Technique: Two-panel axial: CT | PSMA PET, [18F]PSMA-1007 tracer. acquired on Siemens Biograph mCT Flow 20. PET matrix 200×200, 4.1 mm in-plane voxel size.
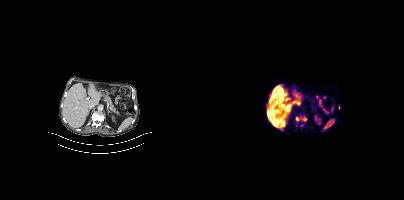
Findings: Coordinates are pixels of the whole 404×200 image, on the PET (right) panel. (showing 2 of 3 foci) PSMA-avid tumor lesion bounding box (x1, y1, x2, y2): x1=302 y1=117 x2=306 y2=120. Small PSMA-avid focus (2 to 4 PET voxels across) near (center x, center y): (297, 118).